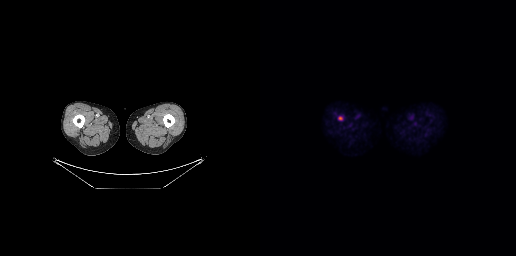
Left: CT. Right: PSMA PET, same axial level, 18F tracer. Slice 25 of 263. PET matrix 256×256, 2.7 mm in-plane voxel size. Coordinates are pixels of the whole 516×256 image, on the PET (right) panel. PSMA-avid tumor lesion bounding box (x1, y1, x2, y2): x1=338 y1=116 x2=342 y2=120.